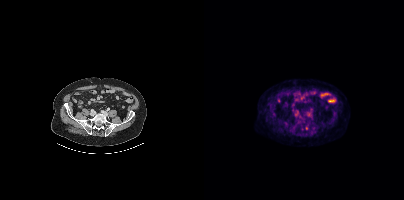
modality: PSMA PET/CT | tracer: 18F | view: axial | PET matrix: 200×200
Only PSMA-avid lesion pieces thinner than 2 PET voxels on this slice (not listed).